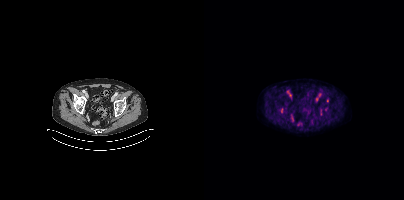
{"modality":"PSMA PET/CT","view":"axial","tracer":"18F","image_size":[404,200],"boxes_on":"pet_panel","coord_format":"x0,y0,x1,y1","lesion_bboxes":[[281,108,283,112]],"small_foci_centers":[[327,100]]}